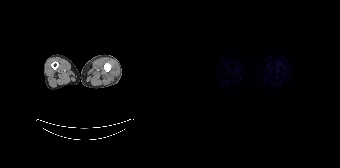
This slice has no annotated PSMA-avid lesion.